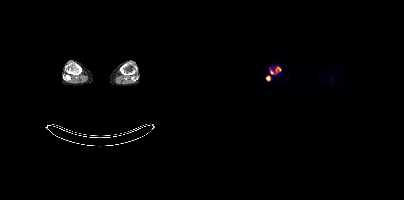
Coordinates are pixels of the whole 404×200 image, on the PET (right) panel. PSMA-avid tumor lesion bounding boxes (x0, y0)-(x1, y1): (276, 67)-(280, 72) | (266, 76)-(269, 80). Small PSMA-avid focus (2 to 4 PET voxels across) near (center x, center y): (272, 71).